Technique: Left: CT. Right: PSMA PET, same axial level, [68Ga]Ga-PSMA-11 tracer. slice position z = -943 mm.
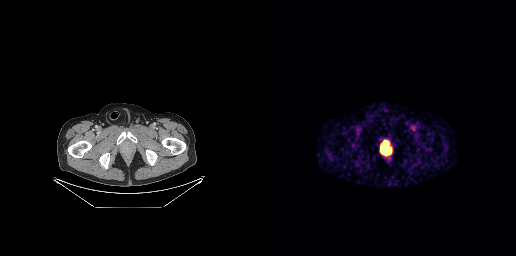
Findings: Coordinates are pixels of the whole 516×256 image, on the PET (right) panel. PSMA-avid tumor lesion bounding box (x0, y0)-(x1, y1): (380, 140)-(391, 154).